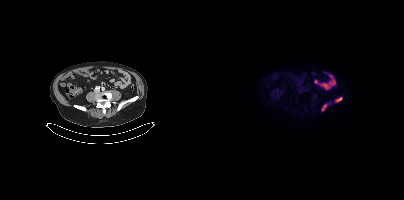
modality: PSMA PET/CT | tracer: 18F | view: axial | PET matrix: 200×200
Coordinates are pixels of the whole 404×200 image, on the PET (right) panel. PSMA-avid tumor lesion bounding boxes (x0,y0,x1,y1): [335,97,342,102] [322,104,326,110].